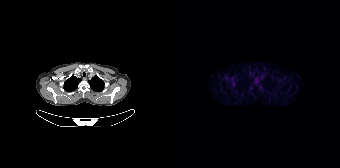
{"modality":"PSMA PET/CT","view":"axial","tracer":"18F","image_size":[340,168],"boxes_on":"pet_panel","coord_format":"x0,y0,x1,y1","psma_avid_lesions":false}